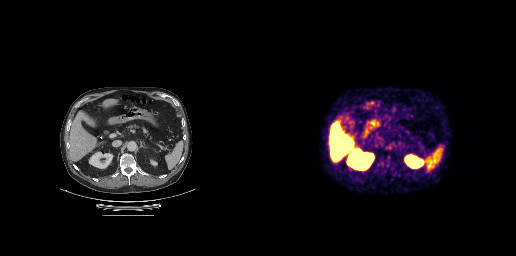
Findings: Negative for PSMA-avid disease on this slice.
Technique: Paired axial CT (left) and PSMA PET (right), 18F tracer. acquired on GE Discovery 690.